modality: PSMA PET/CT | tracer: 18F | view: axial
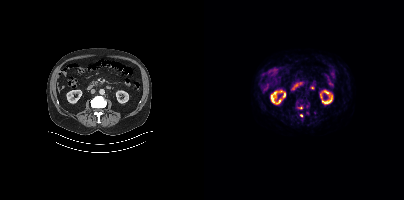
Coordinates are pixels of the whole 404×200 image, on the PET (right) panel. PSMA-avid tumor lesion bounding box (x0,y0,x1,y1): [298,106,302,109]. Small PSMA-avid foci (2 to 4 PET voxels across) near (center x, center y): (301, 115) (307, 112).